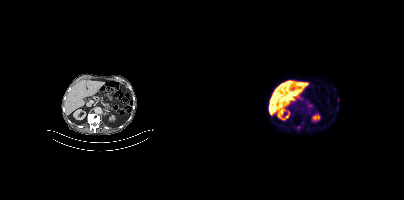
{"modality":"PSMA PET/CT","view":"axial","tracer":"18F-PSMA","image_size":[404,200],"boxes_on":"pet_panel","coord_format":"x0,y0,x1,y1","partial":true,"lesion_bboxes":[],"small_foci_centers":[[298,127]]}